Paired axial CT (left) and PSMA PET (right), 18F-PSMA tracer. Slice 18 of 344.
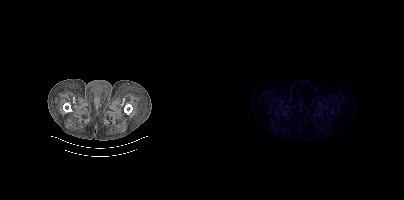
No tumor lesions annotated on this slice.